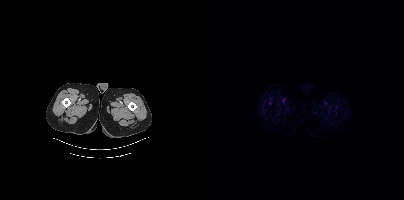
Paired axial CT (left) and PSMA PET (right), [18F]PSMA-1007 tracer. Acquired on Siemens Biograph mCT Flow 20. Slice 16 of 464. PET matrix 200×200, 4.1 mm in-plane voxel size. No tumor lesions annotated on this slice.